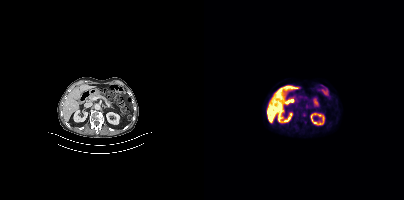
Left: CT. Right: PSMA PET, same axial level, 18F tracer. Only PSMA-avid lesion pieces thinner than 2 PET voxels on this slice (not listed).